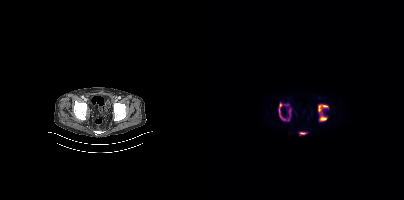
{"modality":"PSMA PET/CT","view":"axial","tracer":"[18F]PSMA-1007","image_size":[404,200],"boxes_on":"pet_panel","coord_format":"x0,y0,x1,y1","lesion_bboxes":[[318,104,328,121],[278,103,285,120],[300,132,306,134],[289,109,290,115]],"small_foci_centers":[[286,104],[288,119]]}